- Left: CT. Right: PSMA PET, same axial level, 18F-PSMA tracer
- slice 65 of 403
- PET matrix 200×200, 4.1 mm in-plane voxel size
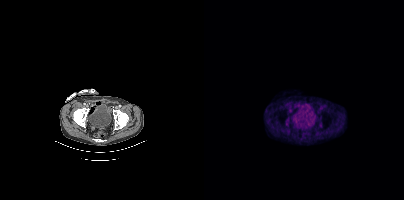
Findings: This slice has no annotated PSMA-avid lesion.